Two-panel axial: CT | PSMA PET, 18F-PSMA tracer. Slice position z = -845 mm. PET matrix 200×200, 4.1 mm in-plane voxel size.
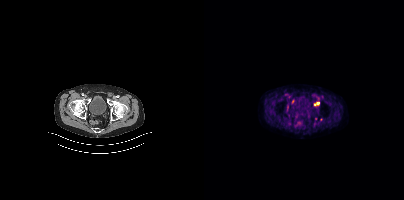
Coordinates are pixels of the whole 404×200 image, on the PET (right) panel. PSMA-avid tumor lesion bounding boxes (partial; 2 more foci not listed):
| # | x0 | y0 | x1 | y1 |
|---|---|---|---|---|
| 1 | 314 | 102 | 319 | 105 |
Small PSMA-avid focus (2 to 4 PET voxels across) near (center x, center y): (315, 118).